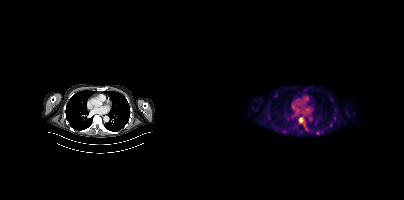
Technique: Left: CT. Right: PSMA PET, same axial level, [18F]PSMA-1007 tracer.
Findings: Coordinates are pixels of the whole 404×200 image, on the PET (right) panel. (showing 1 of 2 foci) Small PSMA-avid focus (2 to 4 PET voxels across) near (center x, center y): (300, 119).